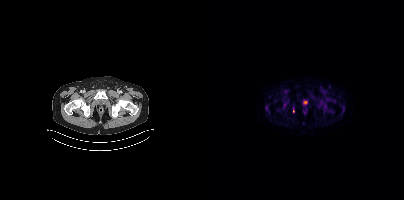
Paired axial CT (left) and PSMA PET (right), [68Ga]Ga-PSMA-11 tracer. Acquired on Siemens Biograph mCT Flow 20. Slice position z = -1742 mm. Only PSMA-avid lesion pieces thinner than 2 PET voxels on this slice (not listed).